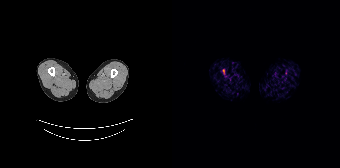
Only PSMA-avid lesion pieces thinner than 2 PET voxels on this slice (not listed). Paired axial CT (left) and PSMA PET (right), 68Ga-PSMA tracer. PET matrix 168×168, 4.1 mm in-plane voxel size.